modality: PSMA PET/CT | tracer: [18F]PSMA-1007 | view: axial | PET matrix: 200×200
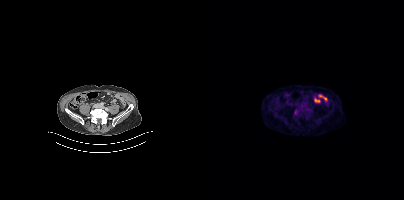
Coordinates are pixels of the whole 404×200 image, on the PET (right) panel. Small PSMA-avid focus (2 to 4 PET voxels across) near (center x, center y): (295, 112).